Paired axial CT (left) and PSMA PET (right), 18F-PSMA tracer. Acquired on Siemens Biograph mCT Flow 20. PET matrix 200×200, 4.1 mm in-plane voxel size.
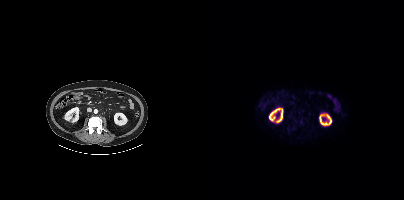
No PSMA-avid tumor lesions on this slice.